Paired axial CT (left) and PSMA PET (right), 18F-PSMA tracer. Acquired on Siemens Biograph mCT Flow 20. Slice position z = -418 mm.
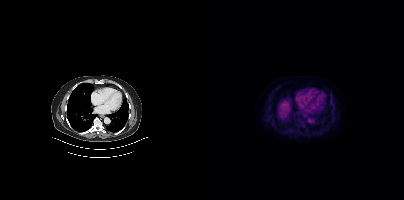
No PSMA-avid tumor lesions on this slice.